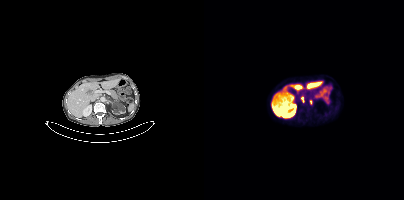
Left: CT. Right: PSMA PET, same axial level, [18F]PSMA-1007 tracer. PET matrix 200×200, 4.1 mm in-plane voxel size.
Coordinates are pixels of the whole 404×200 image, on the PET (right) panel. PSMA-avid tumor lesion bounding boxes (partial; 1 more focus not listed):
| # | x0 | y0 | x1 | y1 |
|---|---|---|---|---|
| 1 | 302 | 97 | 303 | 101 |